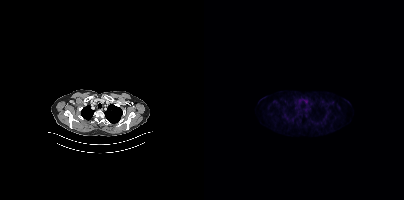
No tumor lesions annotated on this slice. Paired axial CT (left) and PSMA PET (right), 18F tracer. PET matrix 200×200, 4.1 mm in-plane voxel size.